Two-panel axial: CT | PSMA PET, 18F-PSMA tracer. Acquired on Siemens Biograph mCT Flow 20. PET matrix 200×200, 4.1 mm in-plane voxel size.
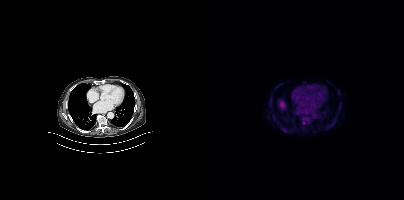
Coordinates are pixels of the whole 404×200 image, on the PET (right) panel. Small PSMA-avid focus (2 to 4 PET voxels across) near (center x, center y): (303, 123).